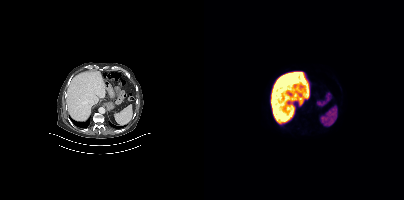
Findings: No PSMA-avid tumor lesions on this slice.
Technique: Paired axial CT (left) and PSMA PET (right), 18F tracer. acquired on Siemens Biograph mCT Flow 20. slice 236 of 395. PET matrix 200×200, 4.1 mm in-plane voxel size.